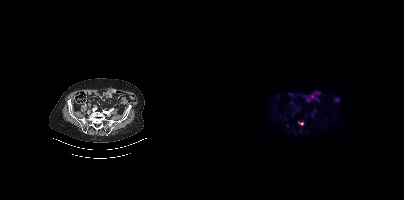
{"modality":"PSMA PET/CT","view":"axial","tracer":"18F","image_size":[404,200],"boxes_on":"pet_panel","coord_format":"x0,y0,x1,y1","partial":true,"lesion_bboxes":[[298,121,303,125]]}